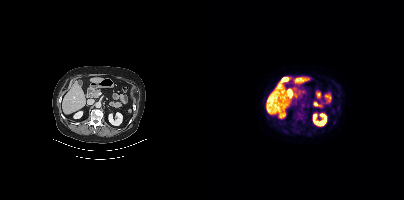
This slice has no annotated PSMA-avid lesion.
modality: PSMA PET/CT | tracer: 18F | view: axial | PET matrix: 200×200